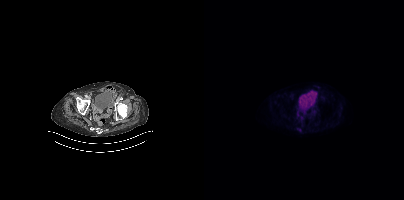
{"modality":"PSMA PET/CT","view":"axial","tracer":"18F-PSMA","image_size":[404,200],"boxes_on":"pet_panel","coord_format":"x0,y0,x1,y1","partial":true,"lesion_bboxes":[]}